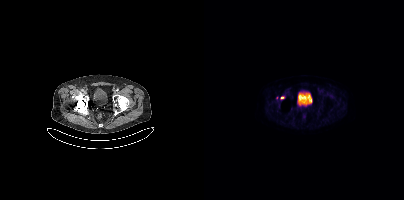
Findings: Coordinates are pixels of the whole 404×200 image, on the PET (right) panel. Small PSMA-avid focus (2 to 4 PET voxels across) near (center x, center y): (282, 97).
Technique: Two-panel axial: CT | PSMA PET, 18F tracer. acquired on Siemens Biograph mCT Flow 20.